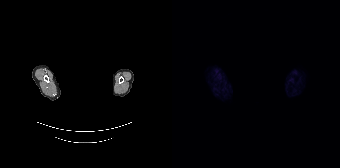
Findings: Negative for PSMA-avid disease on this slice.
Technique: Left: CT. Right: PSMA PET, same axial level, 68Ga tracer. acquired on Siemens Biograph 64-4R TruePoint.
Note: A rectangular block over the head has been blanked out for de-identification.